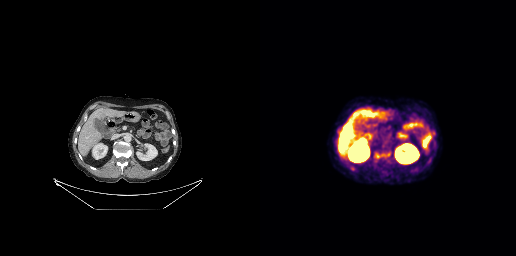
Only PSMA-avid lesion pieces thinner than 2 PET voxels on this slice (not listed).